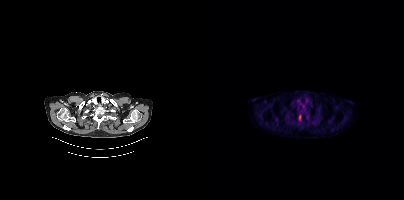
Technique: Left: CT. Right: PSMA PET, same axial level, 18F-PSMA tracer. acquired on Siemens Biograph mCT Flow 20. PET matrix 200×200, 4.1 mm in-plane voxel size.
Findings: Coordinates are pixels of the whole 404×200 image, on the PET (right) panel. (showing 1 of 2 foci) PSMA-avid tumor lesion bounding box (x1, y1, x2, y2): x1=298 y1=114 x2=301 y2=118.